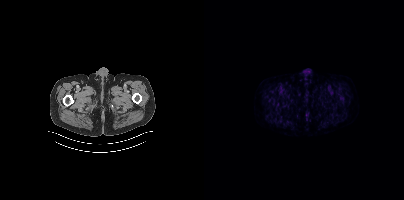
Two-panel axial: CT | PSMA PET, [18F]PSMA-1007 tracer. Slice position z = -924 mm. PET matrix 200×200, 4.1 mm in-plane voxel size. No PSMA-avid tumor lesions on this slice.